Technique: Paired axial CT (left) and PSMA PET (right), [18F]PSMA-1007 tracer. acquired on Siemens Biograph mCT Flow 20. PET matrix 200×200, 4.1 mm in-plane voxel size.
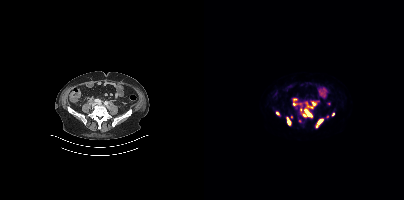
Findings: Coordinates are pixels of the whole 404×200 image, on the PET (right) panel. (showing 9 of 11 foci) PSMA-avid tumor lesion bounding boxes (x0,y0,x1,y1): [302,108,312,117] [304,101,316,108] [316,119,323,127] [287,117,291,125]. Small PSMA-avid foci (2 to 4 PET voxels across) near (center x, center y): (294, 99) (294, 104) (277, 113) (333, 114) (300, 110).